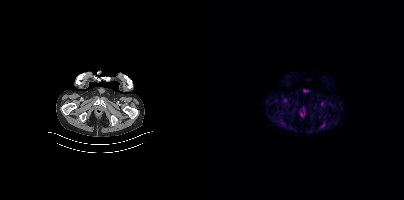
{"modality":"PSMA PET/CT","view":"axial","tracer":"[18F]PSMA-1007","image_size":[404,200],"boxes_on":"pet_panel","coord_format":"x0,y0,x1,y1","psma_avid_lesions":false}